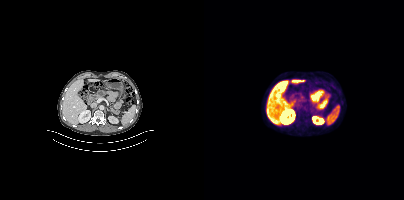
Two-panel axial: CT | PSMA PET, 18F tracer. Acquired on Siemens Biograph mCT Flow 20. Slice 229 of 429. PET matrix 200×200, 4.1 mm in-plane voxel size. No tumor lesions annotated on this slice.